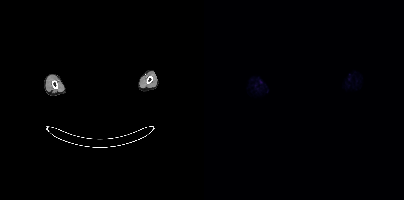
{"image_size":[404,200],"boxes_on":"pet_panel","coord_format":"x0,y0,x1,y1","psma_avid_lesions":false,"redaction":"privacy mask over head","modality":"PSMA PET/CT","view":"axial","tracer":"18F-PSMA"}